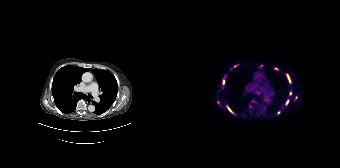
Findings: Coordinates are pixels of the whole 340×168 image, on the PET (right) panel. (showing 7 of 11 foci) PSMA-avid tumor lesion bounding boxes (x0,y0,x1,y1): [286,74,290,82] [227,106,232,112] [285,100,288,105] [223,80,224,84] [234,64,238,66]. Small PSMA-avid foci (2 to 4 PET voxels across) near (center x, center y): (278, 112) (290, 93).
Technique: Left: CT. Right: PSMA PET, same axial level, 68Ga tracer. PET matrix 168×168, 4.1 mm in-plane voxel size.